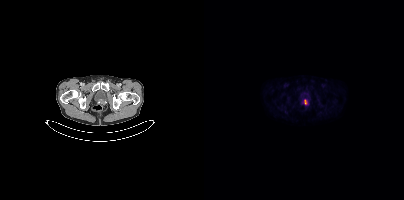
Coordinates are pixels of the whole 404×200 image, on the PET (right) panel. PSMA-avid tumor lesion bounding box (x0, y0)-(x1, y1): (304, 99)-(307, 104).